modality: PSMA PET/CT | tracer: 18F | view: axial
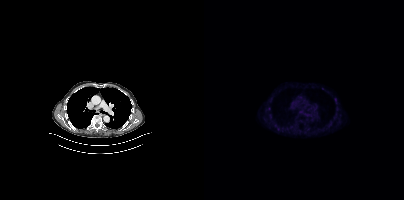
This slice has no annotated PSMA-avid lesion.